Left: CT. Right: PSMA PET, same axial level, 18F-PSMA tracer. Slice position z = -1074 mm. PET matrix 200×200, 4.1 mm in-plane voxel size. Facial anatomy redacted by setting a rectangular region of the head to black.
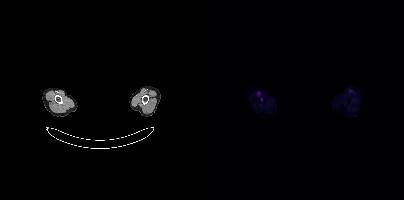
No PSMA-avid tumor lesions on this slice.